Paired axial CT (left) and PSMA PET (right), 18F-PSMA tracer. Acquired on Siemens Biograph mCT Flow 20. Slice 242 of 442.
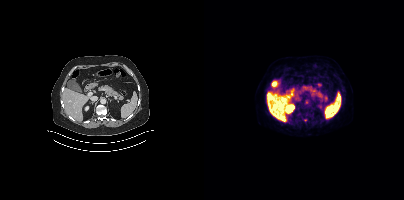
Only PSMA-avid lesion pieces thinner than 2 PET voxels on this slice (not listed).